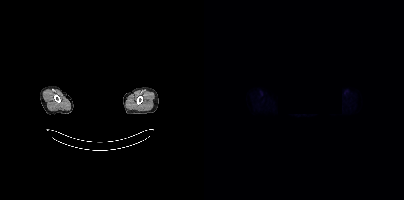
Two-panel axial: CT | PSMA PET, 18F tracer. Acquired on Siemens Biograph mCT Flow 20. Privacy masking over the head, with the pixels inside a rectangle set to black. No PSMA-avid tumor lesions on this slice.